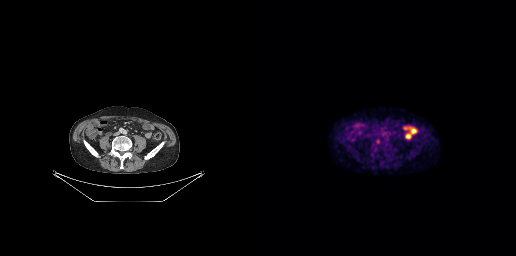
Two-panel axial: CT | PSMA PET, 18F-PSMA tracer. Slice 106 of 263. PET matrix 256×256, 2.7 mm in-plane voxel size. Coordinates are pixels of the whole 516×256 image, on the PET (right) panel. Small PSMA-avid focus (2 to 4 PET voxels across) near (center x, center y): (378, 141).